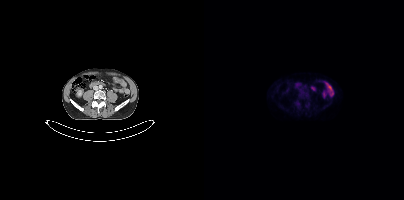
Negative for PSMA-avid disease on this slice.